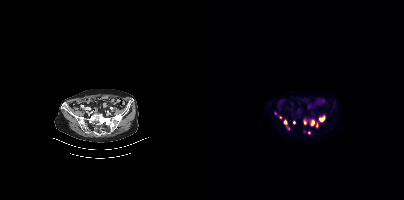
- Left: CT. Right: PSMA PET, same axial level, [68Ga]Ga-PSMA-11 tracer
- acquired on Siemens Biograph mCT Flow 20
- slice position z = -1444 mm
Findings: Coordinates are pixels of the whole 404×200 image, on the PET (right) panel. (showing 9 of 10 foci) PSMA-avid tumor lesion bounding boxes (x0,y0,x1,y1): [284,120,289,130]; [319,116,324,121]; [312,121,314,125]; [304,120,306,124]. Small PSMA-avid foci (2 to 4 PET voxels across) near (center x, center y): (294, 122); (309, 133); (275, 113); (316, 125); (280, 117).